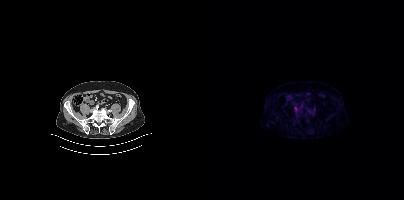
Paired axial CT (left) and PSMA PET (right), 68Ga tracer. No PSMA-avid tumor lesions on this slice.